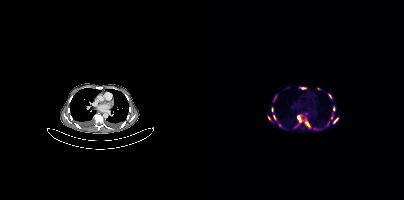
Left: CT. Right: PSMA PET, same axial level, 68Ga-PSMA tracer. PET matrix 200×200, 4.1 mm in-plane voxel size.
Coordinates are pixels of the whole 404×200 image, on the PET (right) panel. PSMA-avid tumor lesion bounding boxes:
| # | x0 | y0 | x1 | y1 |
|---|---|---|---|---|
| 1 | 297 | 115 | 301 | 122 |
| 2 | 305 | 121 | 310 | 127 |
| 3 | 333 | 118 | 338 | 123 |
| 4 | 273 | 95 | 276 | 101 |
| 5 | 328 | 94 | 331 | 98 |
| 6 | 333 | 106 | 334 | 110 |
| 7 | 273 | 115 | 275 | 119 |
Small PSMA-avid foci (2 to 4 PET voxels across) near (center x, center y): (279, 124); (303, 87); (318, 88); (272, 109); (269, 118); (327, 124); (331, 117).